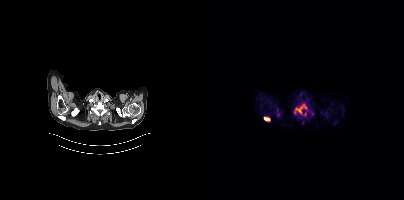
{"image_size":[404,200],"boxes_on":"pet_panel","coord_format":"x0,y0,x1,y1","partial":true,"lesion_bboxes":[[295,104,308,115],[264,117,269,120]],"small_foci_centers":[[312,113],[294,112]],"modality":"PSMA PET/CT","view":"axial","tracer":"18F"}